Left: CT. Right: PSMA PET, same axial level, 18F tracer. Slice position z = -794 mm.
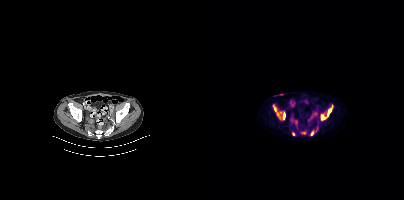
Coordinates are pixels of the whole 404×200 image, on the PET (right) panel. (showing 4 of 5 foci) PSMA-avid tumor lesion bounding boxes (x1, y1, x2, y2): x1=272 y1=104 x2=285 y2=120 | x1=321 y1=105 x2=333 y2=120. Small PSMA-avid foci (2 to 4 PET voxels across) near (center x, center y): (312, 133) | (293, 134).